- Left: CT. Right: PSMA PET, same axial level, 18F-PSMA tracer
- acquired on GE Discovery 690
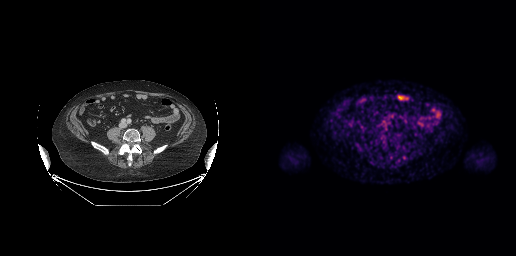
Findings: No PSMA-avid tumor lesions on this slice.